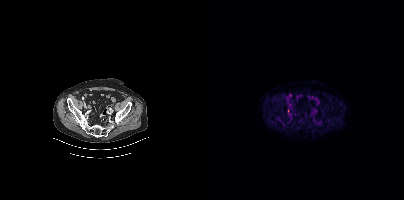
Only PSMA-avid lesion pieces thinner than 2 PET voxels on this slice (not listed).